Left: CT. Right: PSMA PET, same axial level, [18F]PSMA-1007 tracer. Acquired on GE Discovery 690. Some pixels were blanked for anonymization.
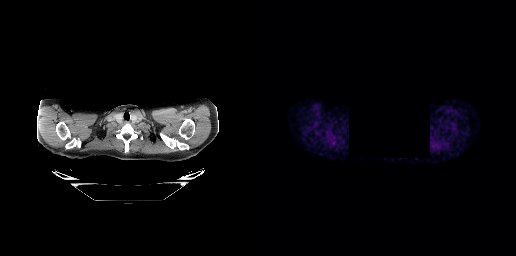
Negative for PSMA-avid disease on this slice.